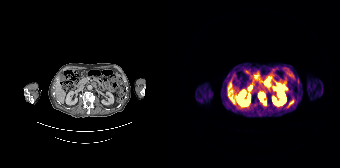
Coordinates are pixels of the whole 340×168 image, on the PET (right) panel. PSMA-avid tumor lesion bounding box (x0,y0,x1,y1): [258,92,264,101]. Small PSMA-avid focus (2 to 4 PET voxels across) near (center x, center y): (264, 103).